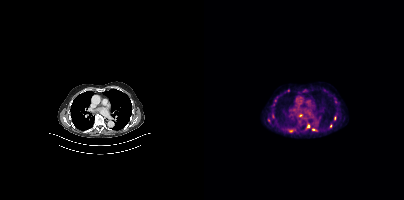
Findings: Coordinates are pixels of the whole 404×200 image, on the PET (right) panel. (showing 7 of 10 foci) PSMA-avid tumor lesion bounding box (x1, y1, x2, y2): x1=288 y1=129 x2=292 y2=132. Small PSMA-avid foci (2 to 4 PET voxels across) near (center x, center y): (308, 125) | (313, 129) | (300, 115) | (268, 120) | (288, 90) | (330, 125).
Technique: Two-panel axial: CT | PSMA PET, [18F]PSMA-1007 tracer. slice 276 of 407.